Technique: Left: CT. Right: PSMA PET, same axial level, 18F tracer. acquired on Siemens Biograph mCT Flow 20. slice 343 of 464. PET matrix 200×200, 4.1 mm in-plane voxel size.
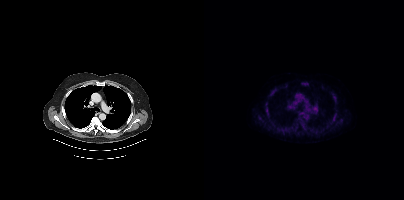
Findings: Coordinates are pixels of the whole 404×200 image, on the PET (right) panel. (showing 12 of 13 foci) PSMA-avid tumor lesion bounding boxes (x0,y0,x1,y1): [303,82,307,86], [271,121,276,129], [294,123,298,128], [296,119,302,124], [321,128,324,132]. Small PSMA-avid foci (2 to 4 PET voxels across) near (center x, center y): (334, 97), (273, 89), (267, 110), (336, 113), (303, 127), (327, 127), (270, 127).